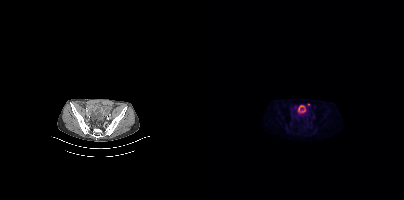
Left: CT. Right: PSMA PET, same axial level, [18F]PSMA-1007 tracer. Slice 111 of 435. Only PSMA-avid lesion pieces thinner than 2 PET voxels on this slice (not listed).